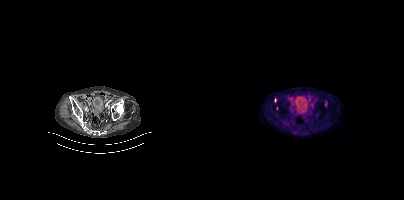
{"image_size":[404,200],"boxes_on":"pet_panel","coord_format":"x0,y0,x1,y1","partial":true,"lesion_bboxes":[],"modality":"PSMA PET/CT","view":"axial","tracer":"[18F]PSMA-1007"}